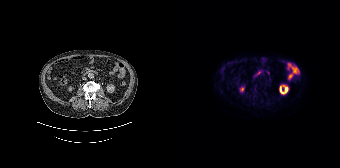
{"modality":"PSMA PET/CT","view":"axial","tracer":"[18F]PSMA-1007","image_size":[340,168],"boxes_on":"pet_panel","coord_format":"x0,y0,x1,y1","psma_avid_lesions":false}